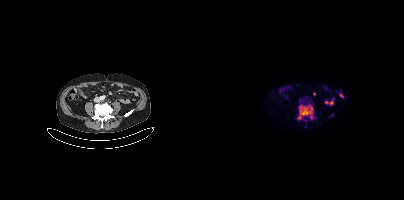
{"modality":"PSMA PET/CT","view":"axial","tracer":"18F-PSMA","image_size":[404,200],"boxes_on":"pet_panel","coord_format":"x0,y0,x1,y1","partial":true,"lesion_bboxes":[[298,104,313,119]]}